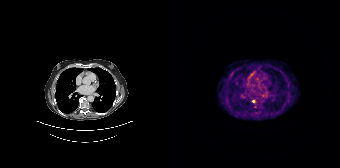
Findings: Coordinates are pixels of the whole 340×168 image, on the PET (right) panel. Small PSMA-avid focus (2 to 4 PET voxels across) near (center x, center y): (253, 100).
- Two-panel axial: CT | PSMA PET, [68Ga]Ga-PSMA-11 tracer
- acquired on Siemens Biograph 64-4R TruePoint